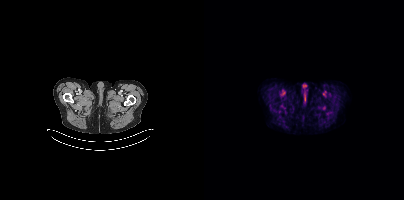
Technique: Two-panel axial: CT | PSMA PET, 18F-PSMA tracer. acquired on Siemens Biograph mCT Flow 20. PET matrix 200×200, 4.1 mm in-plane voxel size.
Findings: No tumor lesions annotated on this slice.